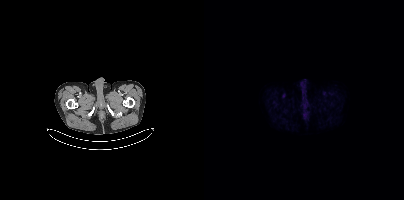
{"modality":"PSMA PET/CT","view":"axial","tracer":"18F","image_size":[404,200],"boxes_on":"pet_panel","coord_format":"x0,y0,x1,y1","lesion_bboxes":[],"small_foci_centers":[[305,114]]}